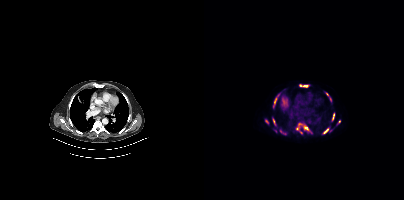
Coordinates are pixels of the whole 404×200 image, on the PET (right) panel. (showing 6 of 9 foci) PSMA-avid tumor lesion bounding boxes (x0,y0,x1,y1): [323,128,328,133]; [304,127,308,129]; [333,114,334,119]. Small PSMA-avid foci (2 to 4 PET voxels across) near (center x, center y): (305, 85); (273, 121); (339, 121).